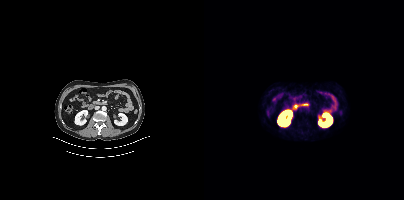
This slice has no annotated PSMA-avid lesion.
modality: PSMA PET/CT | tracer: 68Ga | view: axial | PET matrix: 200×200